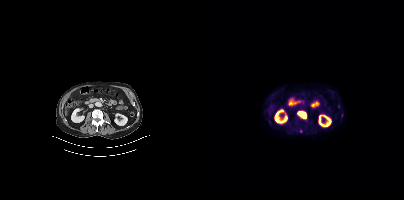
{"modality":"PSMA PET/CT","view":"axial","tracer":"[18F]PSMA-1007","image_size":[404,200],"boxes_on":"pet_panel","coord_format":"x0,y0,x1,y1","lesion_bboxes":[[298,111,306,118]]}